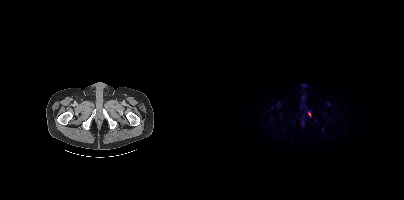
Findings: Coordinates are pixels of the whole 404×200 image, on the PET (right) panel. PSMA-avid tumor lesion bounding box (x0,y0,x1,y1): [308,112,310,116].
- Paired axial CT (left) and PSMA PET (right), [18F]PSMA-1007 tracer
- acquired on Siemens Biograph mCT Flow 20
- slice 33 of 417